Technique: Two-panel axial: CT | PSMA PET, 68Ga-PSMA tracer. acquired on GE Discovery 690. PET matrix 256×256, 2.7 mm in-plane voxel size.
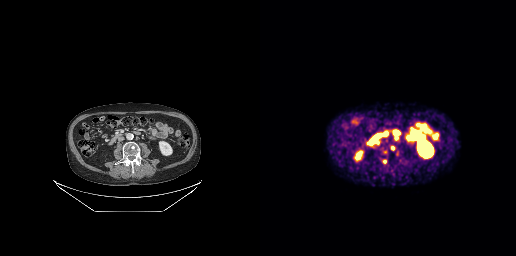
Findings: Coordinates are pixels of the whole 516×256 image, on the PET (right) panel. PSMA-avid tumor lesion bounding boxes (x1, y1, x2, y2): x1=403 y1=160 x2=408 y2=164 / x1=396 y1=150 x2=399 y2=156 / x1=382 y1=159 x2=386 y2=163 / x1=383 y1=150 x2=387 y2=153 / x1=395 y1=136 x2=398 y2=140. Small PSMA-avid focus (2 to 4 PET voxels across) near (center x, center y): (392, 147).